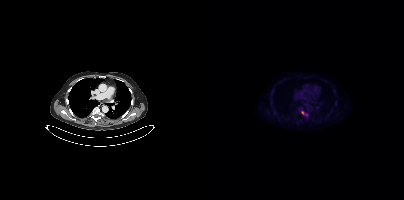
Findings: Coordinates are pixels of the whole 404×200 image, on the PET (right) panel. PSMA-avid tumor lesion bounding box (x0, y0)-(x1, y1): (301, 111)-(305, 114).
- Paired axial CT (left) and PSMA PET (right), [18F]PSMA-1007 tracer
- acquired on Siemens Biograph mCT Flow 20